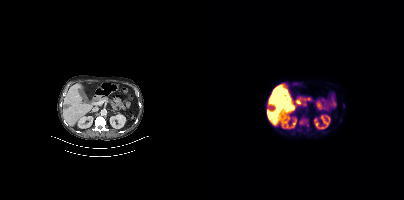
{"modality":"PSMA PET/CT","view":"axial","tracer":"[18F]PSMA-1007","image_size":[404,200],"boxes_on":"pet_panel","coord_format":"x0,y0,x1,y1","lesion_bboxes":[[299,118,308,126],[343,103,344,108]]}